modality: PSMA PET/CT | tracer: 18F | view: axial
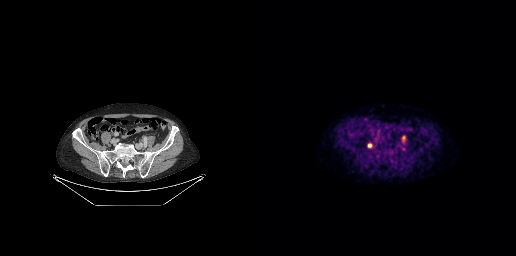
Coordinates are pixels of the whole 516×256 image, on the PET (right) panel. Small PSMA-avid focus (2 to 4 PET voxels across) near (center x, center y): (369, 145).